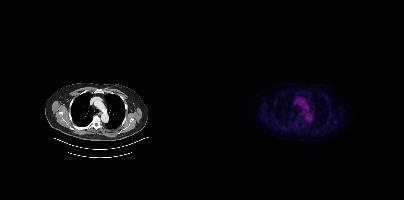
Findings: No PSMA-avid tumor lesions on this slice.
- Left: CT. Right: PSMA PET, same axial level, [18F]PSMA-1007 tracer
- slice 278 of 381